Technique: Left: CT. Right: PSMA PET, same axial level, 18F tracer. acquired on Siemens Biograph mCT Flow 20. slice position z = 151 mm.
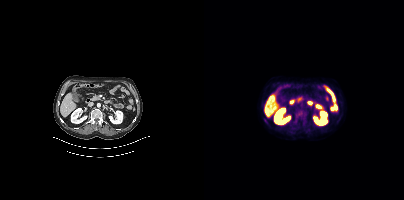
Findings: No tumor lesions annotated on this slice.